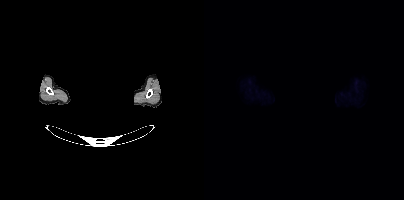
No tumor lesions annotated on this slice. Left: CT. Right: PSMA PET, same axial level, 18F tracer. A rectangular block over the head has been blanked out for de-identification.